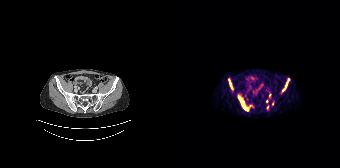
Findings: Coordinates are pixels of the whole 340×168 image, on the PET (right) panel. (showing 6 of 7 foci) PSMA-avid tumor lesion bounding boxes (x0, y0)-(x1, y1): (238, 96)-(248, 110); (282, 78)-(289, 92); (229, 80)-(232, 88); (267, 105)-(268, 109). Small PSMA-avid foci (2 to 4 PET voxels across) near (center x, center y): (267, 101); (272, 103).
- Left: CT. Right: PSMA PET, same axial level, 68Ga tracer
- slice 61 of 195